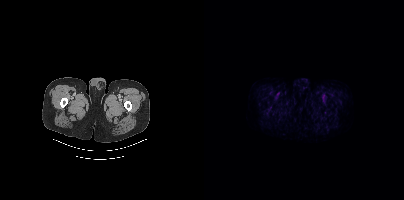
Paired axial CT (left) and PSMA PET (right), [18F]PSMA-1007 tracer. Acquired on Siemens Biograph mCT Flow 20. PET matrix 200×200, 4.1 mm in-plane voxel size. Negative for PSMA-avid disease on this slice.